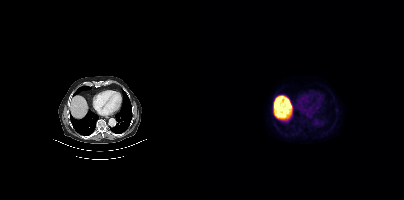
Two-panel axial: CT | PSMA PET, 18F tracer. Slice 238 of 383. PET matrix 200×200, 4.1 mm in-plane voxel size. No PSMA-avid tumor lesions on this slice.